- Paired axial CT (left) and PSMA PET (right), 18F tracer
- PET matrix 200×200, 4.1 mm in-plane voxel size
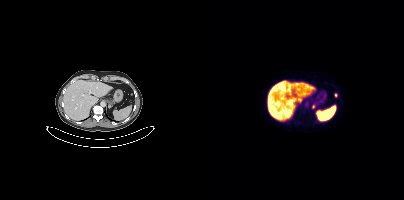
Findings: Coordinates are pixels of the whole 404×200 image, on the PET (right) panel. Small PSMA-avid foci (2 to 4 PET voxels across) near (center x, center y): (313, 106); (336, 95).